modality: PSMA PET/CT | tracer: [18F]PSMA-1007 | view: axial | PET matrix: 200×200
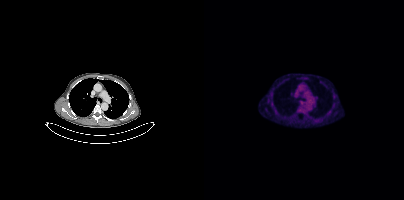
Only PSMA-avid lesion pieces thinner than 2 PET voxels on this slice (not listed).